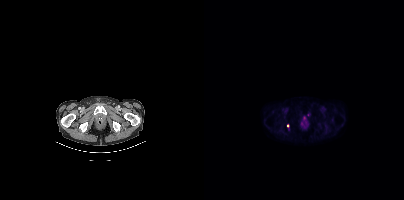
Only PSMA-avid lesion pieces thinner than 2 PET voxels on this slice (not listed). Left: CT. Right: PSMA PET, same axial level, [18F]PSMA-1007 tracer. Acquired on Siemens Biograph mCT Flow 20.